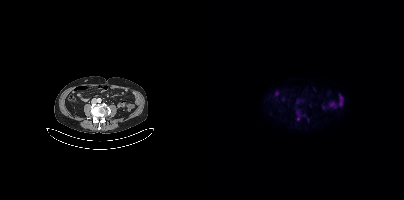
- Left: CT. Right: PSMA PET, same axial level, 18F-PSMA tracer
- slice position z = -54 mm
- PET matrix 200×200, 4.1 mm in-plane voxel size
Findings: Coordinates are pixels of the whole 404×200 image, on the PET (right) panel. Small PSMA-avid focus (2 to 4 PET voxels across) near (center x, center y): (297, 118).